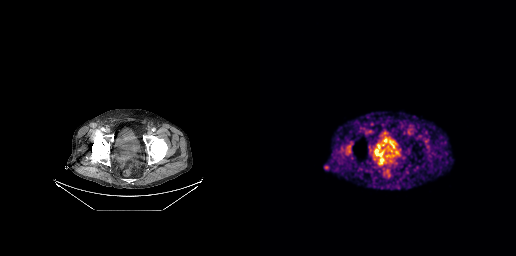
{"image_size":[516,256],"boxes_on":"pet_panel","coord_format":"x0,y0,x1,y1","lesion_bboxes":[[377,149,390,162]],"modality":"PSMA PET/CT","view":"axial","tracer":"68Ga-PSMA"}